deidentification: face masked with black rectangle | modality: PSMA PET/CT | tracer: [18F]PSMA-1007 | view: axial | PET matrix: 200×200
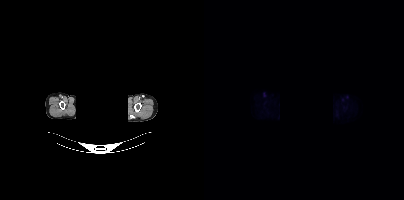
No PSMA-avid tumor lesions on this slice.